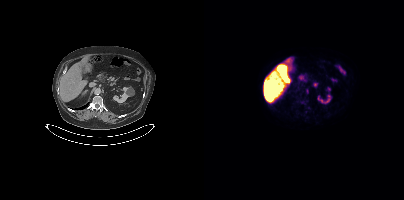
Coordinates are pixels of the whole 404×200 image, on the PET (right) panel. PSMA-avid tumor lesion bounding boxes:
| # | x0 | y0 | x1 | y1 |
|---|---|---|---|---|
| 1 | 306 | 89 | 308 | 93 |
Two-panel axial: CT | PSMA PET, 18F-PSMA tracer. Acquired on Siemens Biograph mCT Flow 20. PET matrix 200×200, 4.1 mm in-plane voxel size.